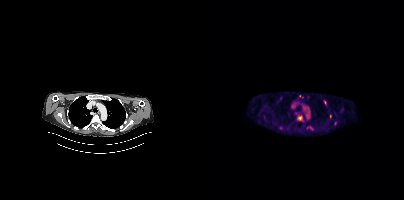
Coordinates are pixels of the whole 404×200 image, on the PET (right) panel. (showing 6 of 8 foci) PSMA-avid tumor lesion bounding boxes (x0,y0,x1,y1): [297,116,302,120], [324,100,326,104]. Small PSMA-avid foci (2 to 4 PET voxels across) near (center x, center y): (281, 128), (330, 116), (280, 98), (335, 123). Left: CT. Right: PSMA PET, same axial level, 18F tracer. Slice 306 of 421.